Technique: Two-panel axial: CT | PSMA PET, [18F]PSMA-1007 tracer. PET matrix 200×200, 4.1 mm in-plane voxel size.
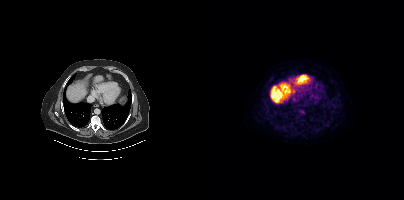
Findings: No PSMA-avid tumor lesions on this slice.